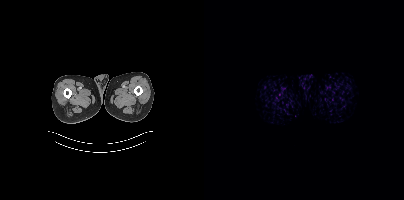
Paired axial CT (left) and PSMA PET (right), [18F]PSMA-1007 tracer. No PSMA-avid tumor lesions on this slice.